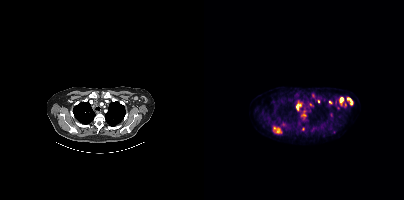
Coordinates are pixels of the whole 404×200 image, on the PET (right) panel. (showing 14 of 17 foci) PSMA-avid tumor lesion bounding boxes (x1, y1, x2, y2): x1=273 y1=127 x2=281 y2=133 / x1=302 y1=109 x2=306 y2=118 / x1=296 y1=102 x2=301 y2=110 / x1=340 y1=98 x2=343 y2=105 / x1=347 y1=97 x2=352 y2=104 / x1=329 y1=100 x2=332 y2=104. Small PSMA-avid foci (2 to 4 PET voxels across) near (center x, center y): (283, 123) / (312, 95) / (318, 101) / (335, 103) / (303, 129) / (345, 104) / (331, 113) / (310, 104).